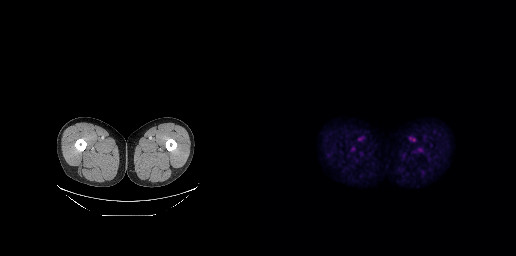
This slice has no annotated PSMA-avid lesion.